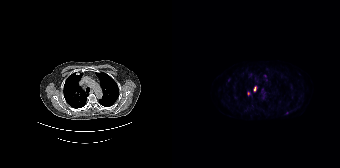
Left: CT. Right: PSMA PET, same axial level, [18F]PSMA-1007 tracer. Acquired on Siemens Biograph 64-4R TruePoint.
Coordinates are pixels of the whole 340×168 image, on the PET (right) panel. PSMA-avid tumor lesion bounding boxes (partial; 1 more focus not listed):
| # | x0 | y0 | x1 | y1 |
|---|---|---|---|---|
| 1 | 253 | 86 | 256 | 91 |
Small PSMA-avid foci (2 to 4 PET voxels across) near (center x, center y): (286, 113); (248, 93).